modality: PSMA PET/CT | tracer: 68Ga-PSMA | view: axial | PET matrix: 168×168
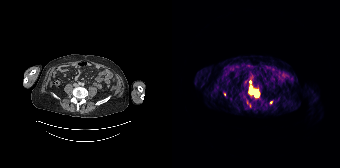
Coordinates are pixels of the whole 340×168 image, on the PET (right) panel. (showing 1 of 5 foci) PSMA-avid tumor lesion bounding box (x0,y0,x1,y1): [255,90,259,96].